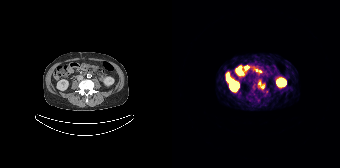
modality: PSMA PET/CT | tracer: [68Ga]Ga-PSMA-11 | view: axial | PET matrix: 168×168
Coordinates are pixels of the whole 340×168 image, on the PET (right) panel. PSMA-avid tumor lesion bounding box (x0, y0)-(x1, y1): (258, 82)-(264, 88).